Paired axial CT (left) and PSMA PET (right), 18F-PSMA tracer. Slice 154 of 389.
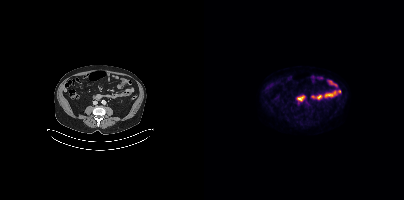
This slice has no annotated PSMA-avid lesion.